Paired axial CT (left) and PSMA PET (right), 18F-PSMA tracer. Acquired on Siemens Biograph mCT Flow 20.
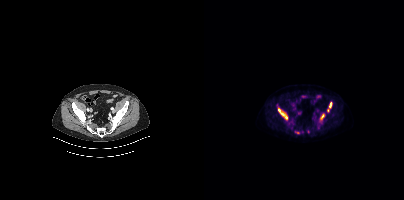
Coordinates are pixels of the whole 404×200 image, on the PET (right) panel. PSMA-avid tumor lesion bounding boxes:
| # | x0 | y0 | x1 | y1 |
|---|---|---|---|---|
| 1 | 278 | 108 | 287 | 119 |
| 2 | 321 | 114 | 324 | 119 |
| 3 | 329 | 102 | 331 | 107 |
| 4 | 295 | 131 | 299 | 133 |
Small PSMA-avid focus (2 to 4 PET voxels across) near (center x, center y): (327, 110).